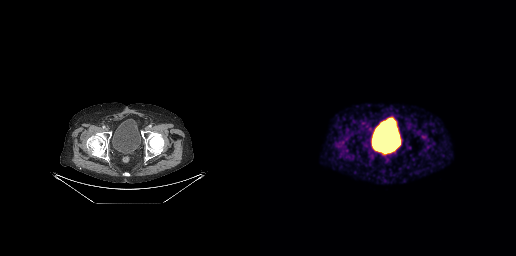
Findings: No PSMA-avid tumor lesions on this slice.
Technique: Two-panel axial: CT | PSMA PET, [68Ga]Ga-PSMA-11 tracer. acquired on GE Discovery 690. slice 70 of 263. PET matrix 256×256, 2.7 mm in-plane voxel size.